Left: CT. Right: PSMA PET, same axial level, 18F tracer. Acquired on Siemens Biograph mCT Flow 20. PET matrix 200×200, 4.1 mm in-plane voxel size.
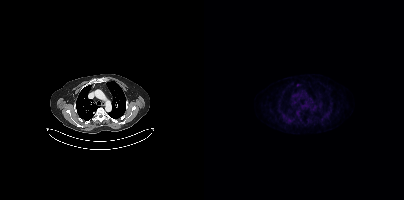
This slice has no annotated PSMA-avid lesion.